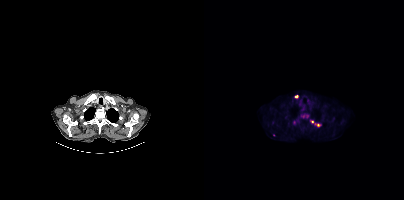
Coordinates are pixels of the whole 404×200 image, on the PET (right) panel. (showing 5 of 8 foci) PSMA-avid tumor lesion bounding boxes (x0,y0,x1,y1): [303,114,308,118] [293,120,295,124]. Small PSMA-avid foci (2 to 4 PET voxels across) near (center x, center y): (296, 96) (318, 125) (312, 121).